Left: CT. Right: PSMA PET, same axial level, 18F-PSMA tracer. PET matrix 200×200, 4.1 mm in-plane voxel size.
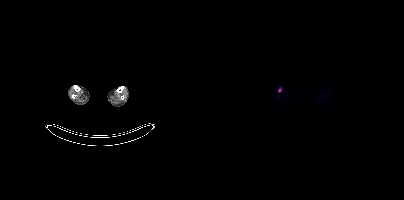
Coordinates are pixels of the whole 404×200 image, on the PET (right) panel. PSMA-avid tumor lesion bounding boxes:
| # | x0 | y0 | x1 | y1 |
|---|---|---|---|---|
| 1 | 278 | 88 | 281 | 92 |